Paired axial CT (left) and PSMA PET (right), 68Ga tracer. Slice position z = -1310 mm.
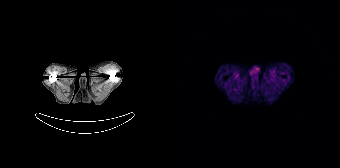
This slice has no annotated PSMA-avid lesion.